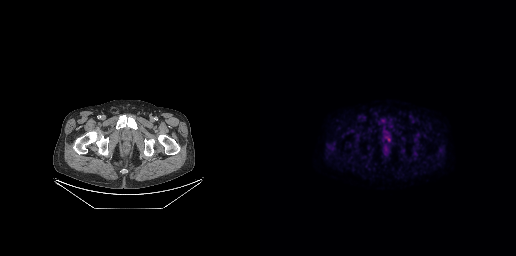
Paired axial CT (left) and PSMA PET (right), [18F]PSMA-1007 tracer. PET matrix 256×256, 2.7 mm in-plane voxel size. Coordinates are pixels of the whole 516×256 image, on the PET (right) panel. PSMA-avid tumor lesion bounding box (x0, y0)-(x1, y1): (387, 137)-(390, 141).